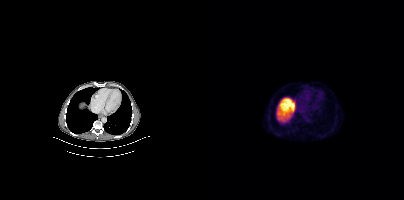
modality: PSMA PET/CT | tracer: 18F | view: axial | PET matrix: 200×200
No tumor lesions annotated on this slice.